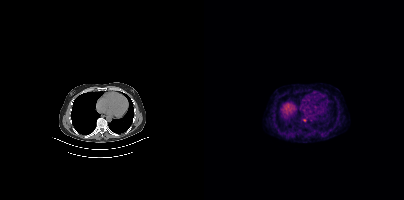
Only PSMA-avid lesion pieces thinner than 2 PET voxels on this slice (not listed). Two-panel axial: CT | PSMA PET, 68Ga tracer.